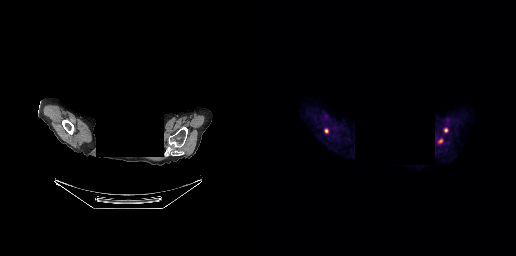
{"modality":"PSMA PET/CT","view":"axial","tracer":"[18F]PSMA-1007","image_size":[516,256],"boxes_on":"pet_panel","coord_format":"x0,y0,x1,y1","de-identification":"privacy mask over head","lesion_bboxes":[],"small_foci_centers":[[326,130],[446,130],[440,140]]}